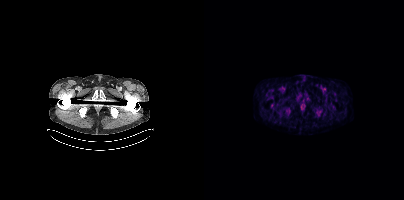
{"image_size":[404,200],"boxes_on":"pet_panel","coord_format":"x0,y0,x1,y1","psma_avid_lesions":false,"modality":"PSMA PET/CT","view":"axial","tracer":"18F-PSMA"}